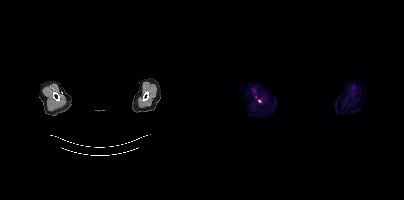
Head region blanked for anonymization (face removed).
Coordinates are pixels of the whole 404×200 image, on the PET (right) panel. Small PSMA-avid focus (2 to 4 PET voxels across) near (center x, center y): (259, 101).